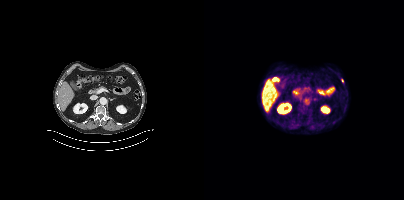
Coordinates are pixels of the whole 404×200 image, on the PET (right) panel. Small PSMA-avid focus (2 to 4 PET voxels across) near (center x, center y): (342, 80).